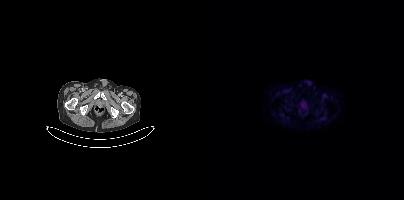
No tumor lesions annotated on this slice. Paired axial CT (left) and PSMA PET (right), [18F]PSMA-1007 tracer.